Technique: Left: CT. Right: PSMA PET, same axial level, 18F tracer. PET matrix 200×200, 4.1 mm in-plane voxel size.
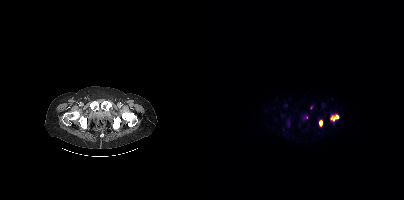
Findings: Coordinates are pixels of the whole 404×200 image, on the PET (right) panel. (showing 2 of 4 foci) PSMA-avid tumor lesion bounding boxes (x1, y1, x2, y2): x1=330 y1=114 x2=339 y2=121 / x1=319 y1=120 x2=322 y2=126.